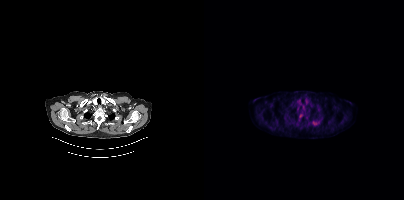
Left: CT. Right: PSMA PET, same axial level, 18F tracer. Slice 342 of 409. PET matrix 200×200, 4.1 mm in-plane voxel size.
Coordinates are pixels of the whole 404×200 image, on the PET (right) panel. PSMA-avid tumor lesion bounding boxes:
| # | x0 | y0 | x1 | y1 |
|---|---|---|---|---|
| 1 | 313 | 121 | 318 | 125 |
Small PSMA-avid focus (2 to 4 PET voxels across) near (center x, center y): (300, 115).